modality: PSMA PET/CT | tracer: 18F-PSMA | view: axial | PET matrix: 200×200
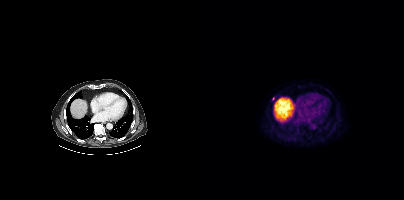
Coordinates are pixels of the whole 404×200 image, on the PET (right) panel. Small PSMA-avid focus (2 to 4 PET voxels across) near (center x, center y): (273, 98).